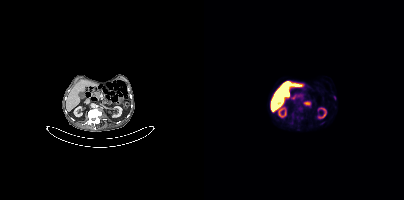
modality: PSMA PET/CT | tracer: [18F]PSMA-1007 | view: axial
Coordinates are pixels of the whole 404×200 image, on the PET (right) panel. Small PSMA-avid focus (2 to 4 PET voxels across) near (center x, center y): (334, 97).